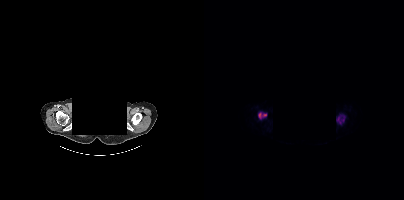
Findings: Coordinates are pixels of the whole 404×200 image, on the PET (right) panel. PSMA-avid tumor lesion bounding boxes (x1, y1, x2, y2): x1=336 y1=115 x2=344 y2=123 | x1=258 y1=112 x2=266 y2=118.
Technique: Left: CT. Right: PSMA PET, same axial level, [18F]PSMA-1007 tracer.
Note: Head region blanked for anonymization (face removed).